Paired axial CT (left) and PSMA PET (right), 18F tracer. Slice 35 of 263. PET matrix 256×256, 2.7 mm in-plane voxel size.
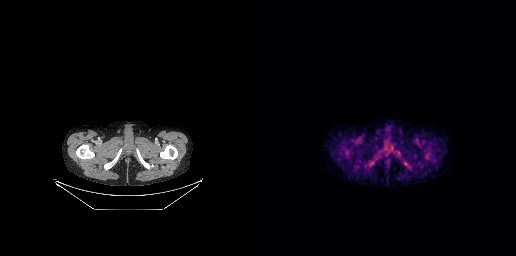
No tumor lesions annotated on this slice.